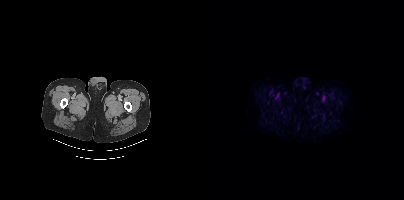
No PSMA-avid tumor lesions on this slice. Left: CT. Right: PSMA PET, same axial level, 18F tracer. Slice 33 of 435. PET matrix 200×200, 4.1 mm in-plane voxel size.